Left: CT. Right: PSMA PET, same axial level, [18F]PSMA-1007 tracer. Acquired on Siemens Biograph mCT Flow 20. Slice 283 of 409.
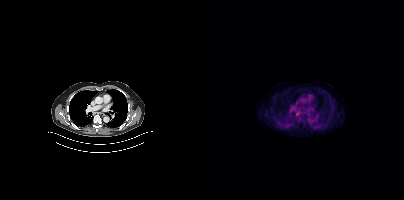
Negative for PSMA-avid disease on this slice.